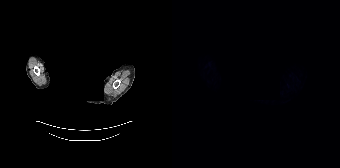
deidentification: head region blanked (face removed) | modality: PSMA PET/CT | tracer: 18F | view: axial | PET matrix: 168×168
No tumor lesions annotated on this slice.